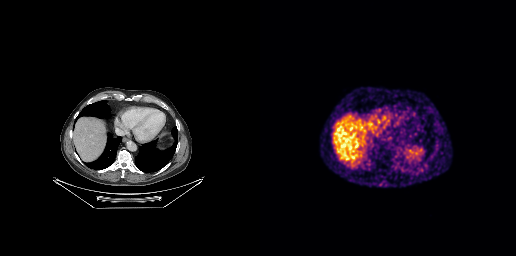
Findings: Negative for PSMA-avid disease on this slice.
Technique: Paired axial CT (left) and PSMA PET (right), 68Ga-PSMA tracer. acquired on GE Discovery 690. slice 167 of 263.